An anonymization step blacked out a rectangle over the head in this scan. Two-panel axial: CT | PSMA PET, 18F-PSMA tracer.
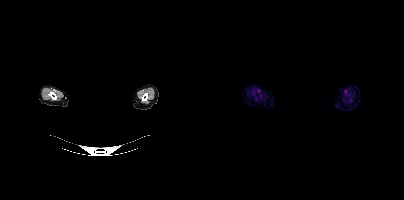
Negative for PSMA-avid disease on this slice.